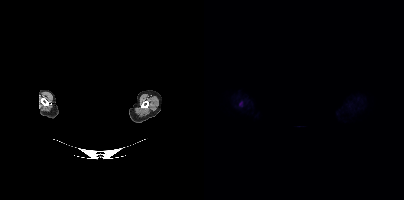
{"modality":"PSMA PET/CT","view":"axial","tracer":"[18F]PSMA-1007","image_size":[404,200],"boxes_on":"pet_panel","coord_format":"x0,y0,x1,y1","lesion_bboxes":[[239,102,242,106]],"redaction":"head region blacked out before release"}